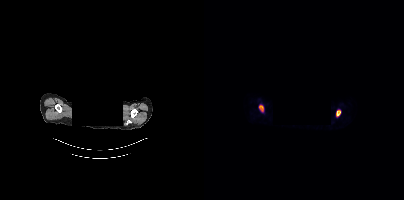
Head region blanked for anonymization (face removed). Left: CT. Right: PSMA PET, same axial level, 18F-PSMA tracer. Acquired on Siemens Biograph mCT Flow 20. PET matrix 200×200, 4.1 mm in-plane voxel size.
Coordinates are pixels of the whole 404×200 image, on the PET (right) panel. PSMA-avid tumor lesion bounding boxes (partial; 1 more focus not listed):
| # | x0 | y0 | x1 | y1 |
|---|---|---|---|---|
| 1 | 336 | 110 | 340 | 116 |
Small PSMA-avid focus (2 to 4 PET voxels across) near (center x, center y): (260, 107).